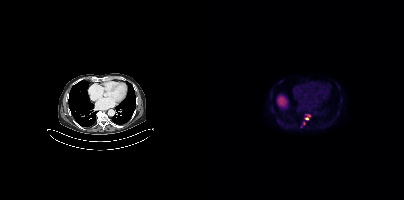
Two-panel axial: CT | PSMA PET, [18F]PSMA-1007 tracer. Acquired on Siemens Biograph mCT Flow 20.
Coordinates are pixels of the whole 404×200 image, on the PET (right) panel. PSMA-avid tumor lesion bounding boxes (partial; 1 more focus not listed):
| # | x0 | y0 | x1 | y1 |
|---|---|---|---|---|
| 1 | 307 | 115 | 310 | 119 |